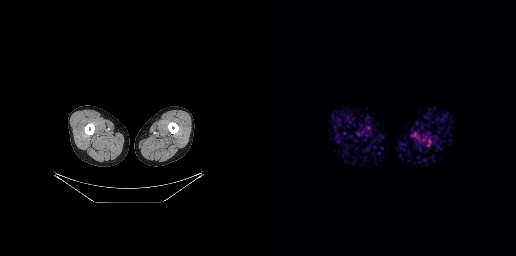
{"modality":"PSMA PET/CT","view":"axial","tracer":"68Ga","image_size":[516,256],"boxes_on":"pet_panel","coord_format":"x0,y0,x1,y1","psma_avid_lesions":false}